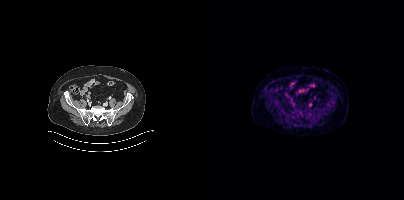
- Left: CT. Right: PSMA PET, same axial level, [18F]PSMA-1007 tracer
- PET matrix 200×200, 4.1 mm in-plane voxel size
Findings: No tumor lesions annotated on this slice.